Left: CT. Right: PSMA PET, same axial level, [18F]PSMA-1007 tracer. Slice position z = -1305 mm.
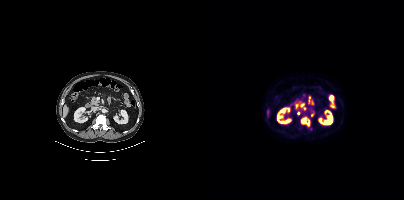
Coordinates are pixels of the whole 404×200 image, on the PET (right) panel. PSMA-avid tumor lesion bounding box (x0,y0,x1,y1): [301,118,309,125]. Small PSMA-avid foci (2 to 4 PET voxels across) near (center x, center y): (302, 105) (298, 113) (304, 108) (311, 114).